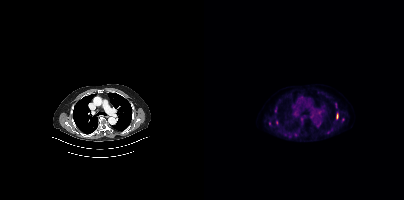
modality: PSMA PET/CT | tracer: 18F | view: axial
Coordinates are pixels of the whole 404×200 image, on the PET (right) panel. (showing 3 of 6 foci) PSMA-avid tumor lesion bounding box (x0,y0,x1,y1): [274,108,277,112]. Small PSMA-avid foci (2 to 4 PET voxels across) near (center x, center y): (295, 134); (343, 119).